Paired axial CT (left) and PSMA PET (right), 18F tracer. PET matrix 256×256, 2.7 mm in-plane voxel size.
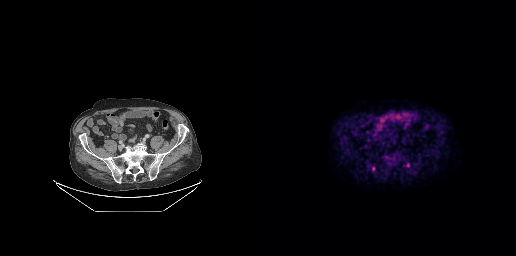
Coordinates are pixels of the whole 516×256 image, on the PET (right) panel. PSMA-avid tumor lesion bounding box (x1, y1, x2, y2): x1=372 y1=166 x2=375 y2=171.